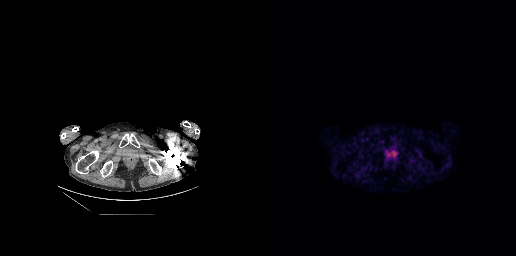
{"image_size":[516,256],"boxes_on":"pet_panel","coord_format":"x0,y0,x1,y1","lesion_bboxes":[[387,151,396,156]],"modality":"PSMA PET/CT","view":"axial","tracer":"18F-PSMA"}